Two-panel axial: CT | PSMA PET, 18F tracer.
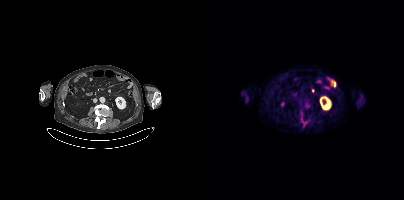
Coordinates are pixels of the whole 404×200 image, on the PET (right) panel. PSMA-avid tumor lesion bounding boxes (partial; 2 more foci not listed):
| # | x0 | y0 | x1 | y1 |
|---|---|---|---|---|
| 1 | 301 | 118 | 306 | 126 |